Technique: Left: CT. Right: PSMA PET, same axial level, 18F tracer. acquired on Siemens Biograph mCT Flow 20. slice position z = -836 mm. PET matrix 200×200, 4.1 mm in-plane voxel size.
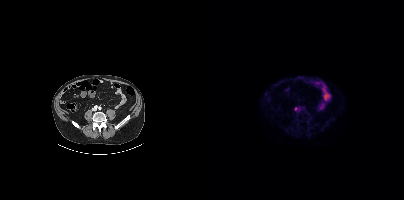
Findings: Coordinates are pixels of the whole 404×200 image, on the PET (right) panel. Small PSMA-avid focus (2 to 4 PET voxels across) near (center x, center y): (296, 108).